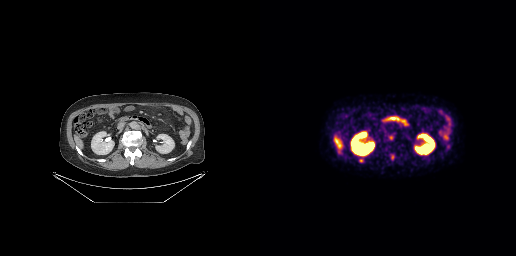
modality: PSMA PET/CT | tracer: [18F]PSMA-1007 | view: axial
Coordinates are pixels of the whole 516×256 image, on the PET (right) panel. (showing 3 of 4 foci) PSMA-avid tumor lesion bounding boxes (x0, y0)-(x1, y1): (359, 158)-(363, 162) | (391, 155)-(394, 159). Small PSMA-avid focus (2 to 4 PET voxels across) near (center x, center y): (390, 137).